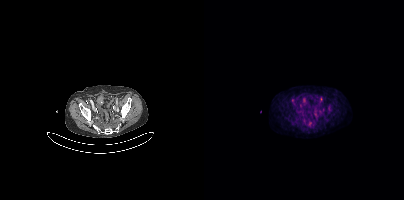
{"modality":"PSMA PET/CT","view":"axial","tracer":"18F-PSMA","image_size":[404,200],"boxes_on":"pet_panel","coord_format":"x0,y0,x1,y1","partial":true,"lesion_bboxes":[],"small_foci_centers":[[310,123]]}